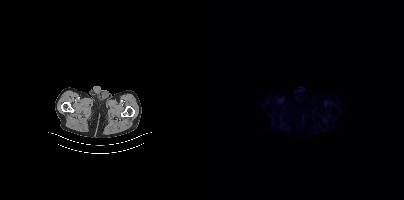
{"modality":"PSMA PET/CT","view":"axial","tracer":"18F","image_size":[404,200],"boxes_on":"pet_panel","coord_format":"x0,y0,x1,y1","psma_avid_lesions":false}